Technique: Two-panel axial: CT | PSMA PET, 18F tracer. acquired on Siemens Biograph mCT Flow 20.
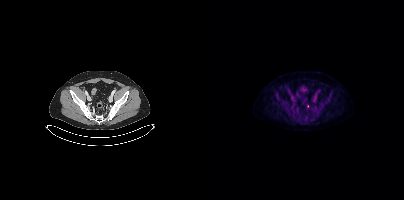
Findings: Only PSMA-avid lesion pieces thinner than 2 PET voxels on this slice (not listed).